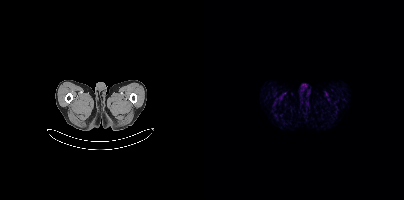
{"modality":"PSMA PET/CT","view":"axial","tracer":"18F","image_size":[404,200],"boxes_on":"pet_panel","coord_format":"x0,y0,x1,y1","psma_avid_lesions":false}